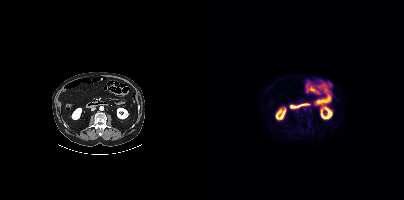
No PSMA-avid tumor lesions on this slice.